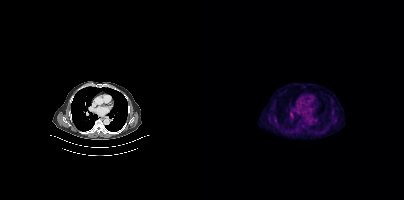
Coordinates are pixels of the whole 404×200 image, on the PET (right) panel. Small PSMA-avid focus (2 to 4 PET voxels across) near (center x, center y): (274, 118).